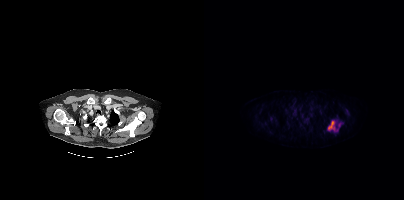
Coordinates are pixels of the whole 404×200 image, on the PET (right) panel. PSMA-avid tumor lesion bounding boxes:
| # | x0 | y0 | x1 | y1 |
|---|---|---|---|---|
| 1 | 328 | 121 | 338 | 131 |
| 2 | 338 | 122 | 341 | 126 |
Left: CT. Right: PSMA PET, same axial level, 18F-PSMA tracer. Acquired on Siemens Biograph mCT Flow 20. PET matrix 200×200, 4.1 mm in-plane voxel size.